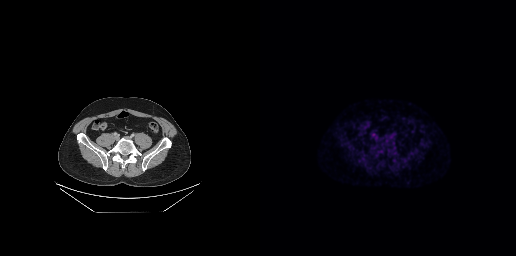
Findings: Negative for PSMA-avid disease on this slice.
Technique: Paired axial CT (left) and PSMA PET (right), [18F]PSMA-1007 tracer. acquired on GE Discovery 690. slice 88 of 263. PET matrix 256×256, 2.7 mm in-plane voxel size.